Technique: Paired axial CT (left) and PSMA PET (right), 18F-PSMA tracer. PET matrix 200×200, 4.1 mm in-plane voxel size.
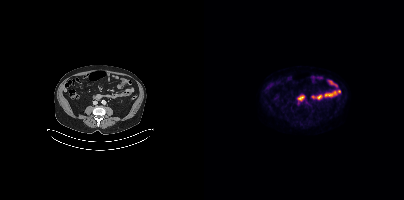
Findings: No PSMA-avid tumor lesions on this slice.